Technique: Left: CT. Right: PSMA PET, same axial level, 18F tracer. acquired on Siemens Biograph mCT Flow 20.
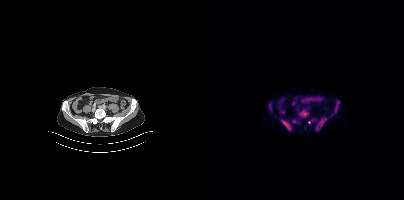
Findings: Coordinates are pixels of the whole 404×200 image, on the PET (right) panel. (showing 3 of 6 foci) PSMA-avid tumor lesion bounding boxes (x0,y0,x1,y1): [316,118,325,129]; [281,120,291,130]; [299,109,308,116].